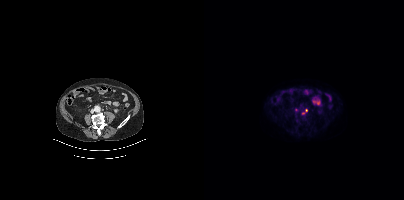
Coordinates are pixels of the whole 404×200 image, on the PET (right) panel. Small PSMA-avid foci (2 to 4 PET voxels across) near (center x, center y): (306, 110); (303, 113). Paired axial CT (left) and PSMA PET (right), 18F tracer. Slice 139 of 383. PET matrix 200×200, 4.1 mm in-plane voxel size.